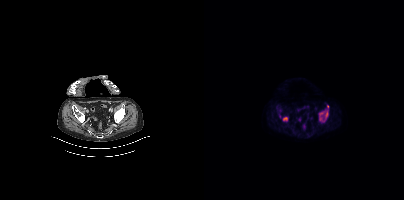
Findings: Coordinates are pixels of the whole 404×200 image, on the PET (right) panel. (showing 2 of 3 foci) PSMA-avid tumor lesion bounding boxes (x0, y0)-(x1, y1): (319, 105)-(328, 122) / (282, 117)-(288, 121).
Technique: Paired axial CT (left) and PSMA PET (right), [18F]PSMA-1007 tracer. acquired on Siemens Biograph mCT Flow 20.